Technique: Left: CT. Right: PSMA PET, same axial level, 18F-PSMA tracer.
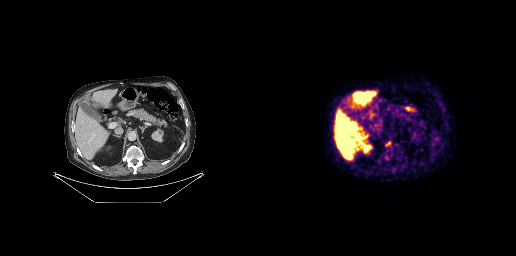
Findings: Coordinates are pixels of the whole 516×256 image, on the PET (right) panel. (showing 1 of 2 foci) Small PSMA-avid focus (2 to 4 PET voxels across) near (center x, center y): (389, 143).